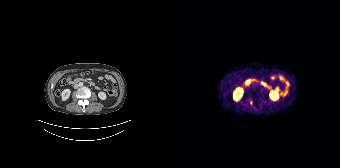
{"modality":"PSMA PET/CT","view":"axial","tracer":"68Ga","image_size":[340,168],"boxes_on":"pet_panel","coord_format":"x0,y0,x1,y1","lesion_bboxes":[[234,89,239,100]]}